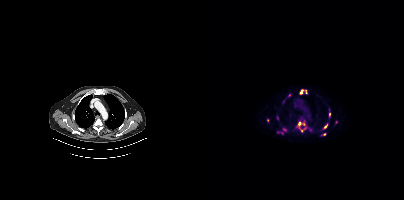
- Two-panel axial: CT | PSMA PET, 18F tracer
- acquired on Siemens Biograph mCT Flow 20
Findings: Coordinates are pixels of the whole 404×200 image, on the PET (right) panel. (showing 8 of 11 foci) PSMA-avid tumor lesion bounding box (x0, y0)-(x1, y1): (324, 124)-(327, 128). Small PSMA-avid foci (2 to 4 PET voxels across) near (center x, center y): (299, 123) / (301, 91) / (324, 134) / (303, 124) / (329, 114) / (277, 117) / (301, 130).